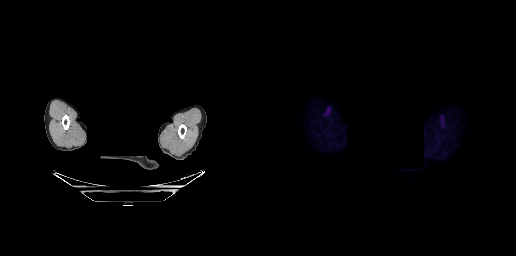
Negative for PSMA-avid disease on this slice.
De-identified by setting a box covering the face to black before release.